modality: PSMA PET/CT | tracer: 18F-PSMA | view: axial
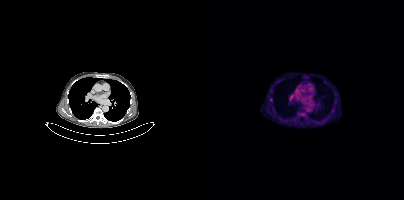
Coordinates are pixels of the whole 404×200 image, on the PET (right) panel. Small PSMA-avid focus (2 to 4 PET voxels across) near (center x, center y): (271, 99).